Left: CT. Right: PSMA PET, same axial level, [68Ga]Ga-PSMA-11 tracer. Acquired on Siemens Biograph mCT Flow 20. PET matrix 200×200, 4.1 mm in-plane voxel size.
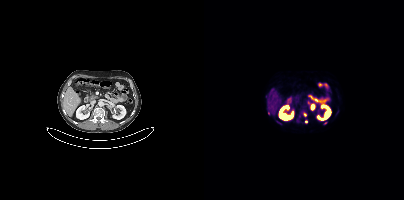
Coordinates are pixels of the whole 404×200 image, on the PET (right) panel. (showing 5 of 6 foci) PSMA-avid tumor lesion bounding box (x1, y1, x2, y2): x1=296 y1=118 x2=299 y2=122. Small PSMA-avid foci (2 to 4 PET voxels across) near (center x, center y): (325, 123) / (305, 114) / (306, 121) / (278, 121).